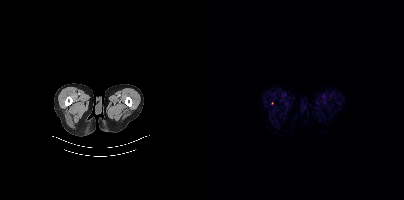
{"image_size":[404,200],"boxes_on":"pet_panel","coord_format":"x0,y0,x1,y1","lesion_bboxes":[],"small_foci_centers":[[272,103]],"modality":"PSMA PET/CT","view":"axial","tracer":"[18F]PSMA-1007"}